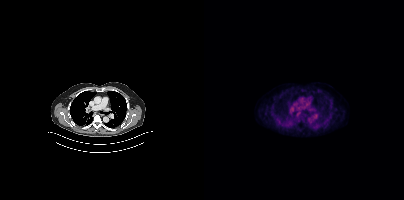
{"image_size":[404,200],"boxes_on":"pet_panel","coord_format":"x0,y0,x1,y1","psma_avid_lesions":false,"modality":"PSMA PET/CT","view":"axial","tracer":"18F-PSMA"}